modality: PSMA PET/CT | tracer: 18F | view: axial | PET matrix: 200×200
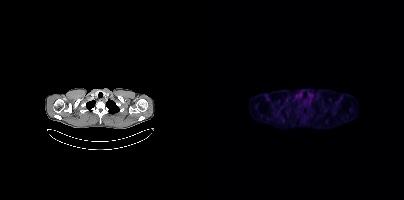
This slice has no annotated PSMA-avid lesion.